- Left: CT. Right: PSMA PET, same axial level, [18F]PSMA-1007 tracer
- acquired on Siemens Biograph mCT Flow 20
- slice 283 of 367
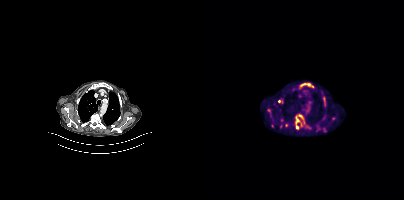
Findings: Coordinates are pixels of the whole 404×200 image, on the PET (right) panel. (showing 5 of 7 foci) PSMA-avid tumor lesion bounding boxes (x0,y0,x1,y1): [295,114,304,126], [300,83,313,87], [267,109,271,116]. Small PSMA-avid foci (2 to 4 PET voxels across) near (center x, center y): (281, 99), (297, 127).